Left: CT. Right: PSMA PET, same axial level, 18F-PSMA tracer. Acquired on Siemens Biograph mCT Flow 20. PET matrix 200×200, 4.1 mm in-plane voxel size.
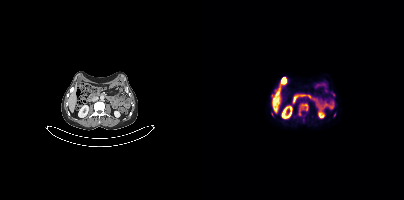
Coordinates are pixels of the whole 404×200 image, on the PET (right) panel. PSMA-avid tumor lesion bounding boxes (partial; 1 more focus not listed):
| # | x0 | y0 | x1 | y1 |
|---|---|---|---|---|
| 1 | 298 | 103 | 308 | 115 |